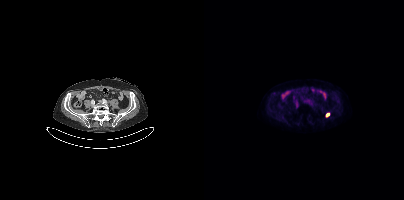
Coordinates are pixels of the whole 404×200 image, on the PET (right) panel. Small PSMA-avid focus (2 to 4 PET voxels across) near (center x, center y): (327, 114). Left: CT. Right: PSMA PET, same axial level, 18F-PSMA tracer. Acquired on Siemens Biograph mCT Flow 20. PET matrix 200×200, 4.1 mm in-plane voxel size.